Technique: Two-panel axial: CT | PSMA PET, 18F-PSMA tracer. acquired on Siemens Biograph mCT Flow 20. slice position z = -394 mm. PET matrix 200×200, 4.1 mm in-plane voxel size.
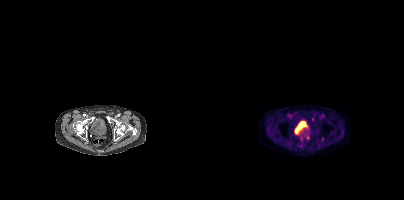
Findings: Coordinates are pixels of the whole 404×200 image, on the PET (right) panel. (showing 4 of 5 foci) PSMA-avid tumor lesion bounding box (x1, y1, x2, y2): x1=303 y1=134 x2=309 y2=139. Small PSMA-avid foci (2 to 4 PET voxels across) near (center x, center y): (312, 119); (322, 138); (301, 138).